Technique: Two-panel axial: CT | PSMA PET, 68Ga-PSMA tracer. acquired on Siemens Biograph 64-4R TruePoint. slice position z = -964 mm.
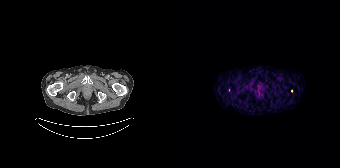
Findings: Only PSMA-avid lesion pieces thinner than 2 PET voxels on this slice (not listed).